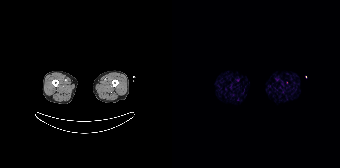
No PSMA-avid tumor lesions on this slice. Two-panel axial: CT | PSMA PET, 68Ga tracer. Acquired on Siemens Biograph 64-4R TruePoint. Slice position z = -1004 mm.